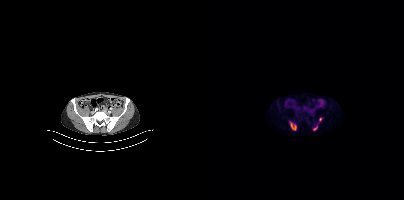
Coordinates are pixels of the whole 404×200 image, on the PET (right) panel. PSMA-avid tumor lesion bounding box (x0, y0)-(x1, y1): (289, 121)-(296, 130). Small PSMA-avid foci (2 to 4 PET voxels across) near (center x, center y): (315, 128); (320, 119). Two-panel axial: CT | PSMA PET, [18F]PSMA-1007 tracer. PET matrix 200×200, 4.1 mm in-plane voxel size.